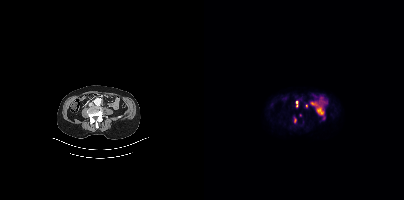
modality: PSMA PET/CT | tracer: 68Ga-PSMA | view: axial
Coordinates are pixels of the whole 404×200 image, on the PET (right) panel. PSMA-avid tumor lesion bounding box (x1, y1, x2, y2): x1=296 y1=101 x2=297 y2=106. Small PSMA-avid foci (2 to 4 PET voxels across) near (center x, center y): (306, 105); (294, 120).